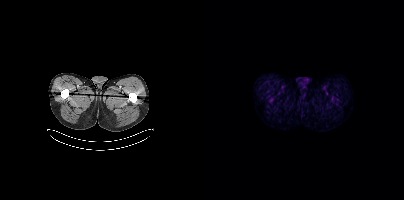
{"modality":"PSMA PET/CT","view":"axial","tracer":"18F","image_size":[404,200],"boxes_on":"pet_panel","coord_format":"x0,y0,x1,y1","psma_avid_lesions":false}